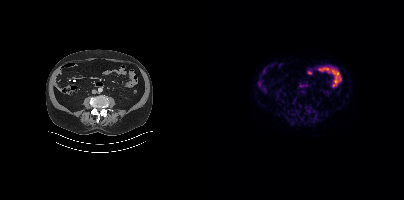
Findings: No tumor lesions annotated on this slice.
Technique: Left: CT. Right: PSMA PET, same axial level, 18F-PSMA tracer. slice 173 of 454. PET matrix 200×200, 4.1 mm in-plane voxel size.